- Two-panel axial: CT | PSMA PET, 18F tracer
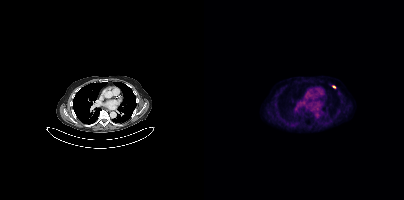
Findings: Coordinates are pixels of the whole 404×200 image, on the PET (right) panel. Small PSMA-avid focus (2 to 4 PET voxels across) near (center x, center y): (334, 86).